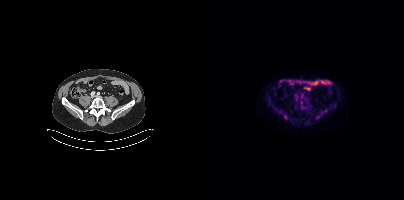
Findings: No PSMA-avid tumor lesions on this slice.
Technique: Two-panel axial: CT | PSMA PET, 18F tracer. acquired on Siemens Biograph mCT Flow 20. slice 160 of 454. PET matrix 200×200, 4.1 mm in-plane voxel size.